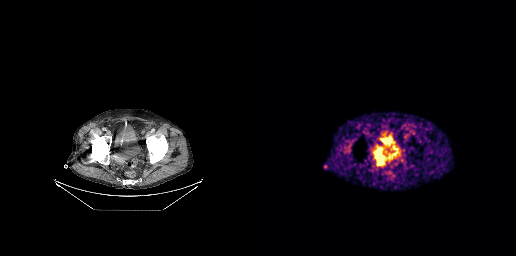
Coordinates are pixels of the whole 516×256 image, on the PET (right) panel. PSMA-avid tumor lesion bounding box (x1, y1, x2, y2): x1=373 y1=147 x2=388 y2=166.